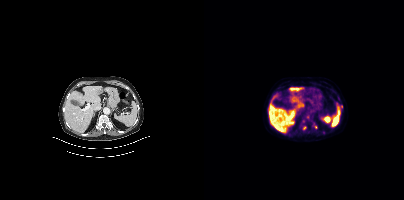
Technique: Two-panel axial: CT | PSMA PET, 18F-PSMA tracer. acquired on Siemens Biograph mCT Flow 20.
Findings: Coordinates are pixels of the whole 404×200 image, on the PET (right) panel. Small PSMA-avid foci (2 to 4 PET voxels across) near (center x, center y): (304, 127) / (341, 106) / (315, 127).